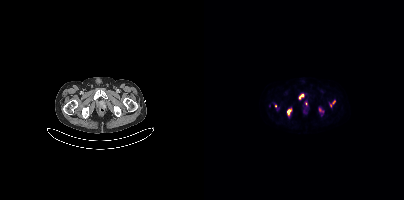
modality: PSMA PET/CT | tracer: 18F | view: axial | PET matrix: 200×200
Coordinates are pixels of the whole 404×200 image, on the PET (right) panel. PSMA-avid tumor lesion bounding boxes (x1, y1, x2, y2): x1=287 y1=110 x2=290 y2=115 / x1=299 y1=94 x2=303 y2=98 / x1=319 y1=108 x2=323 y2=112. Small PSMA-avid foci (2 to 4 PET voxels across) near (center x, center y): (334, 101) / (275, 105) / (306, 103).